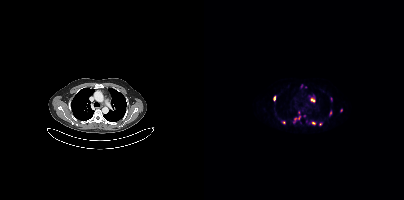
Coordinates are pixels of the whole 404×200 image, on the PET (right) panel. (showing 11 of 12 foci) PSMA-avid tumor lesion bounding boxes (x0, y0)-(x1, y1): (293, 118)-(297, 122); (298, 112)-(300, 116). Small PSMA-avid foci (2 to 4 PET voxels across) near (center x, center y): (312, 99); (284, 122); (313, 123); (274, 98); (330, 112); (301, 85); (331, 98); (341, 110); (320, 124).